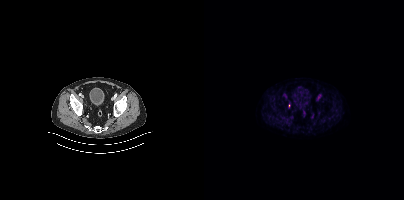
Findings: Only PSMA-avid lesion pieces thinner than 2 PET voxels on this slice (not listed).
Technique: Two-panel axial: CT | PSMA PET, [18F]PSMA-1007 tracer. acquired on Siemens Biograph mCT Flow 20.